- Left: CT. Right: PSMA PET, same axial level, 18F tracer
- acquired on Siemens Biograph mCT Flow 20
- slice 123 of 373
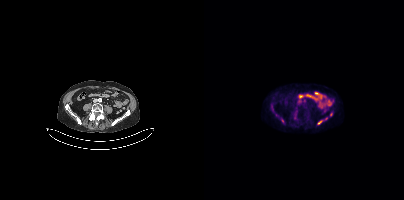
Findings: Coordinates are pixels of the whole 404×200 image, on the PET (right) panel. Small PSMA-avid focus (2 to 4 PET voxels across) near (center x, center y): (318, 123).